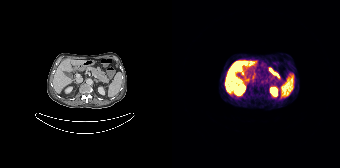
Findings: This slice has no annotated PSMA-avid lesion.
- Left: CT. Right: PSMA PET, same axial level, [68Ga]Ga-PSMA-11 tracer
- acquired on Siemens Biograph 64-4R TruePoint
- slice 106 of 195
- PET matrix 168×168, 4.1 mm in-plane voxel size